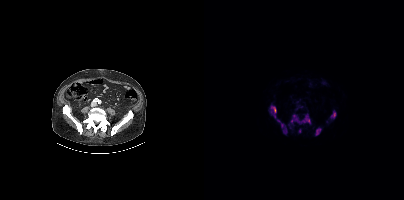
{"modality":"PSMA PET/CT","view":"axial","tracer":"[18F]PSMA-1007","image_size":[404,200],"boxes_on":"pet_panel","coord_format":"x0,y0,x1,y1","partial":true,"lesion_bboxes":[[291,114,310,123],[277,120,286,133],[271,106,276,117],[330,110,336,118],[315,128,321,135]],"small_foci_centers":[[299,130]]}